- the face region was removed for patient privacy by blanking a rectangle over the head
- Paired axial CT (left) and PSMA PET (right), 68Ga tracer
- acquired on GE Discovery 690
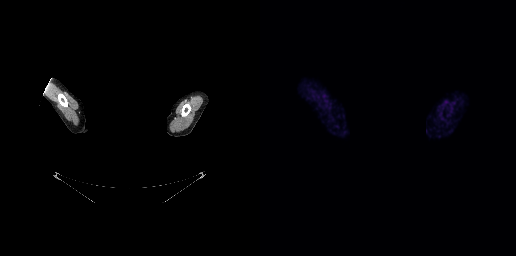
Findings: Negative for PSMA-avid disease on this slice.